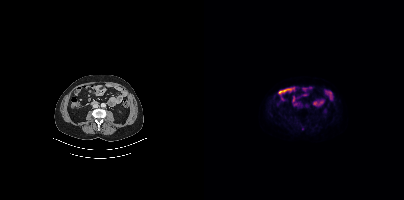
Technique: Two-panel axial: CT | PSMA PET, 18F tracer. PET matrix 200×200, 4.1 mm in-plane voxel size.
Findings: Negative for PSMA-avid disease on this slice.